Facial anatomy redacted by setting a rectangular region of the head to black. Paired axial CT (left) and PSMA PET (right), 18F tracer. Acquired on Siemens Biograph mCT Flow 20.
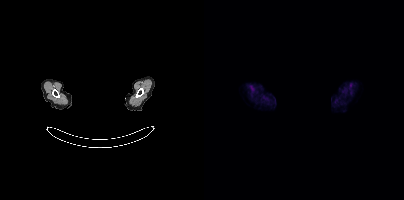
No PSMA-avid tumor lesions on this slice.